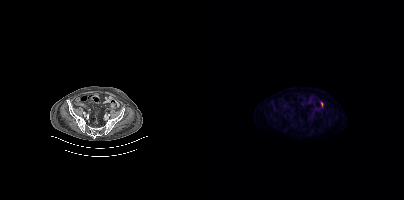
No PSMA-avid tumor lesions on this slice.
modality: PSMA PET/CT | tracer: 18F | view: axial | PET matrix: 200×200